Technique: Paired axial CT (left) and PSMA PET (right), [18F]PSMA-1007 tracer.
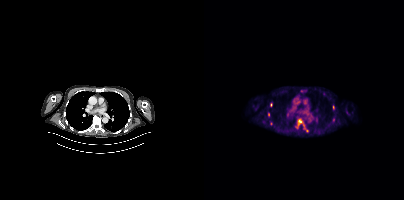
Findings: Coordinates are pixels of the whole 404×200 image, on the PET (right) panel. (showing 2 of 5 foci) PSMA-avid tumor lesion bounding box (x0,y0,x1,y1): [298,119,301,124]. Small PSMA-avid focus (2 to 4 PET voxels across) near (center x, center y): (333, 107).